modality: PSMA PET/CT | tracer: [18F]PSMA-1007 | view: axial | PET matrix: 200×200
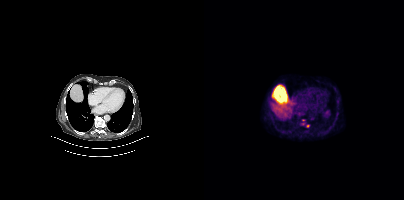
Coordinates are pixels of the whole 404×200 image, on the PET (right) panel. (showing 1 of 2 foci) Small PSMA-avid focus (2 to 4 PET voxels across) near (center x, center y): (307, 125).